Technique: Paired axial CT (left) and PSMA PET (right), [18F]PSMA-1007 tracer. slice position z = -955 mm. PET matrix 200×200, 4.1 mm in-plane voxel size.
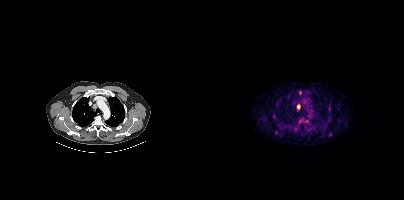
Findings: Coordinates are pixels of the whole 404×200 image, on the PET (right) panel. PSMA-avid tumor lesion bounding box (x0,y0,x1,y1): [297,104,300,109]. Small PSMA-avid foci (2 to 4 PET voxels across) near (center x, center y): (300, 92), (307, 120).